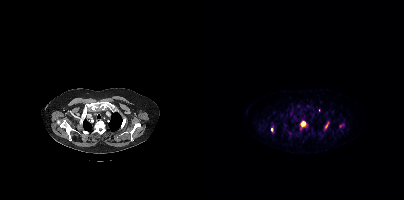
modality: PSMA PET/CT | tracer: [68Ga]Ga-PSMA-11 | view: axial | PET matrix: 200×200
Coordinates are pixels of the whole 404×200 image, on the PET (right) panel. (showing 5 of 6 foci) PSMA-avid tumor lesion bounding boxes (x0,y0,x1,y1): [299,121,308,130], [324,121,329,130], [339,124,344,127]. Small PSMA-avid foci (2 to 4 PET voxels across) near (center x, center y): (272, 129), (319, 110).